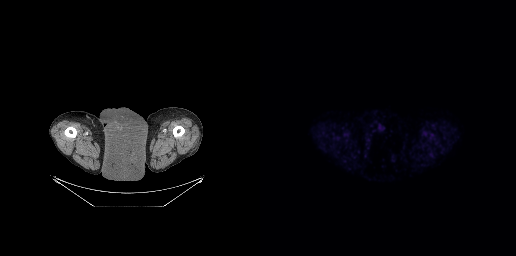
This slice has no annotated PSMA-avid lesion. Two-panel axial: CT | PSMA PET, 18F-PSMA tracer. Slice position z = -986 mm. PET matrix 256×256, 2.7 mm in-plane voxel size.